- Paired axial CT (left) and PSMA PET (right), 18F tracer
- acquired on Siemens Biograph mCT Flow 20
- slice position z = 252 mm
- PET matrix 200×200, 4.1 mm in-plane voxel size
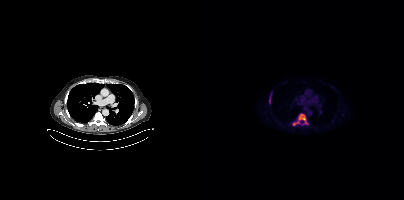
Findings: Coordinates are pixels of the whole 404×200 image, on the PET (right) panel. PSMA-avid tumor lesion bounding boxes (x0,y0,x1,y1): [292,113,308,125]; [269,92,272,103].